Technique: Left: CT. Right: PSMA PET, same axial level, 18F-PSMA tracer. acquired on GE Discovery 690. slice position z = -320 mm.
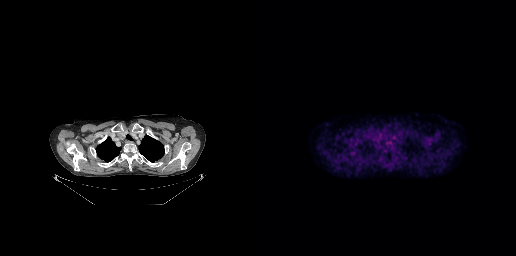
Findings: Negative for PSMA-avid disease on this slice.